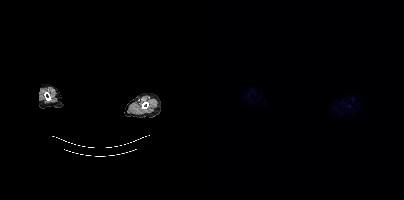
{"image_size":[404,200],"boxes_on":"pet_panel","coord_format":"x0,y0,x1,y1","psma_avid_lesions":false,"de-identification":"face masked with black rectangle","modality":"PSMA PET/CT","view":"axial","tracer":"[18F]PSMA-1007"}